de-identification: face masked with black rectangle | modality: PSMA PET/CT | tracer: 18F | view: axial | PET matrix: 200×200
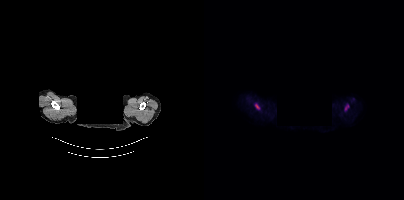
Coordinates are pixels of the whole 404×200 image, on the PET (right) panel. PSMA-avid tumor lesion bounding boxes (x0,y0,x1,y1): [255,103,259,109], [345,105,348,109].